Paired axial CT (left) and PSMA PET (right), [18F]PSMA-1007 tracer. Slice 116 of 263. PET matrix 256×256, 2.7 mm in-plane voxel size.
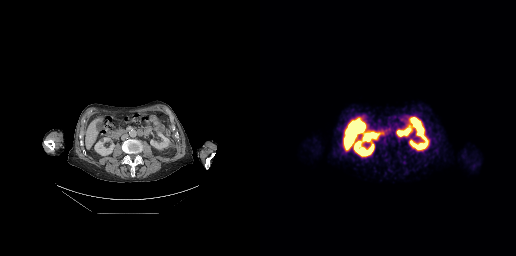
No PSMA-avid tumor lesions on this slice.